Technique: Left: CT. Right: PSMA PET, same axial level, 18F tracer. PET matrix 256×256, 2.7 mm in-plane voxel size.
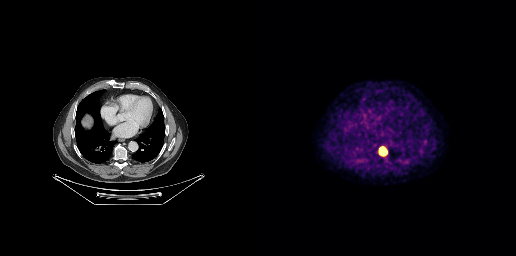
Findings: Coordinates are pixels of the whole 516×256 image, on the PET (right) panel. PSMA-avid tumor lesion bounding box (x0, y0)-(x1, y1): (379, 147)-(387, 155).